Technique: Left: CT. Right: PSMA PET, same axial level, [18F]PSMA-1007 tracer. slice position z = -594 mm. PET matrix 200×200, 4.1 mm in-plane voxel size.
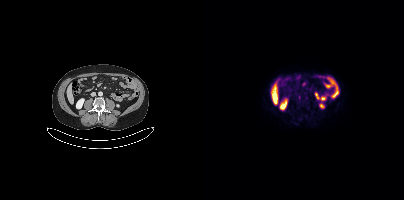
Findings: Coordinates are pixels of the whole 404×200 image, on the PET (right) panel. Small PSMA-avid focus (2 to 4 PET voxels across) near (center x, center y): (299, 96).